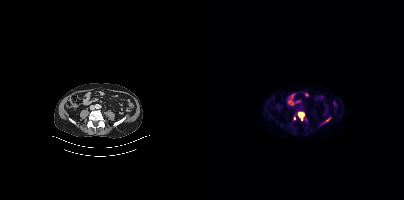
Paired axial CT (left) and PSMA PET (right), [18F]PSMA-1007 tracer. Acquired on Siemens Biograph mCT Flow 20. Slice position z = -768 mm. PET matrix 200×200, 4.1 mm in-plane voxel size. Coordinates are pixels of the whole 404×200 image, on the PET (right) panel. (showing 1 of 4 foci) PSMA-avid tumor lesion bounding box (x0, y0)-(x1, y1): (298, 112)-(304, 117).